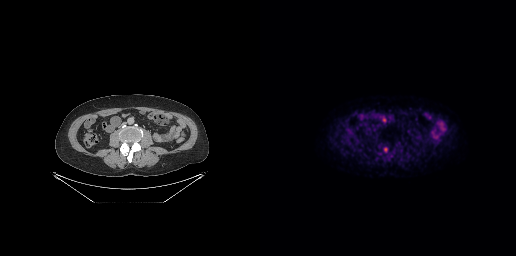
- Paired axial CT (left) and PSMA PET (right), 18F-PSMA tracer
- PET matrix 256×256, 2.7 mm in-plane voxel size
Findings: Coordinates are pixels of the whole 516×256 image, on the PET (right) panel. Small PSMA-avid foci (2 to 4 PET voxels across) near (center x, center y): (385, 149) / (384, 120).